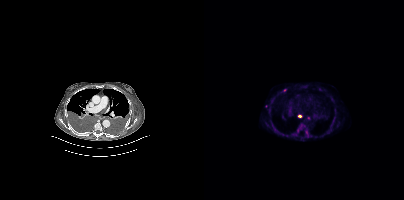
Coordinates are pixels of the whole 404×200 image, on the PET (right) panel. PSMA-avid tumor lesion bounding boxes (x1, y1, x2, y2): x1=297 y1=123 x2=304 y2=132 | x1=305 y1=129 x2=308 y2=137. Small PSMA-avid foci (2 to 4 PET voxels across) near (center x, center y): (284, 90) | (308, 118) | (300, 115) | (295, 134) | (266, 105).